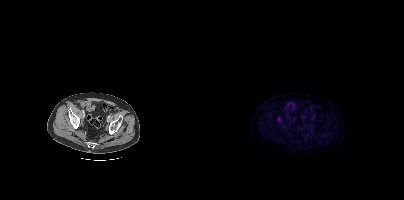
This slice has no annotated PSMA-avid lesion.